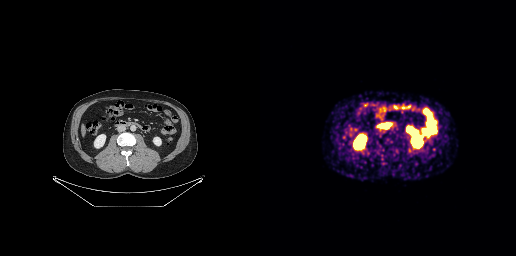
No PSMA-avid tumor lesions on this slice.